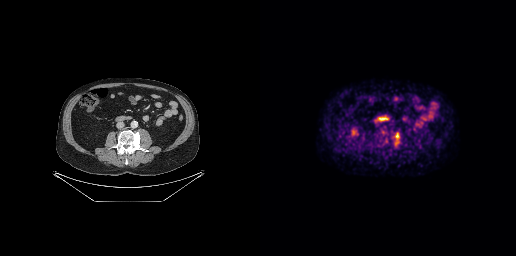
{"modality":"PSMA PET/CT","view":"axial","tracer":"18F","image_size":[516,256],"boxes_on":"pet_panel","coord_format":"x0,y0,x1,y1","lesion_bboxes":[[393,132,399,146]]}